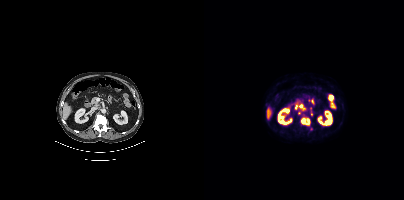
{"modality":"PSMA PET/CT","view":"axial","tracer":"[18F]PSMA-1007","image_size":[404,200],"boxes_on":"pet_panel","coord_format":"x0,y0,x1,y1","partial":true,"lesion_bboxes":[[301,118,309,124]],"small_foci_centers":[[300,106]]}